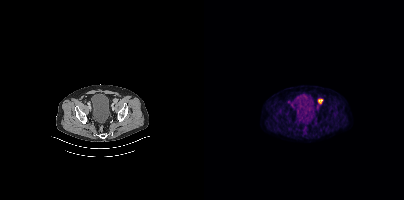
Coordinates are pixels of the whole 404×200 image, on the PET (right) panel. PSMA-avid tumor lesion bounding box (x1, y1, x2, y2): x1=318 y1=98 x2=323 y2=104. Paired axial CT (left) and PSMA PET (right), 18F tracer. Acquired on Siemens Biograph mCT Flow 20. Slice 80 of 397. PET matrix 200×200, 4.1 mm in-plane voxel size.